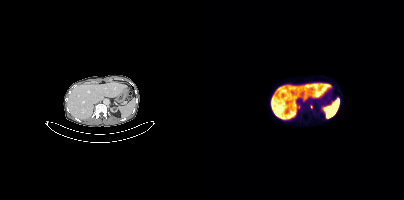
Left: CT. Right: PSMA PET, same axial level, 18F tracer. Coordinates are pixels of the whole 404×200 image, on the PET (right) panel. Small PSMA-avid foci (2 to 4 PET voxels across) near (center x, center y): (299, 106) | (311, 106).